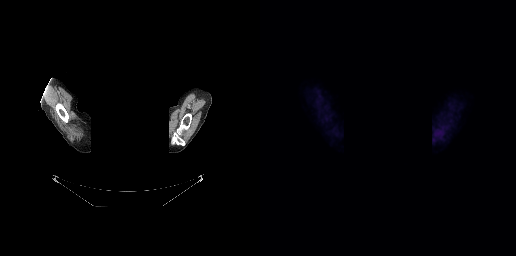
Two-panel axial: CT | PSMA PET, 18F-PSMA tracer. Acquired on GE Discovery 690. Slice position z = -244 mm. PET matrix 256×256, 2.7 mm in-plane voxel size. De-identified by setting a box covering the face to black before release. No PSMA-avid tumor lesions on this slice.